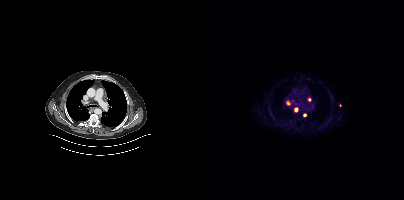
- Paired axial CT (left) and PSMA PET (right), 18F tracer
- acquired on Siemens Biograph mCT Flow 20
- slice position z = -384 mm
- PET matrix 200×200, 4.1 mm in-plane voxel size
Findings: Coordinates are pixels of the whole 404×200 image, on the PET (right) panel. (showing 4 of 5 foci) PSMA-avid tumor lesion bounding boxes (x0,y0,x1,y1): [294,107,298,112], [286,101,290,104]. Small PSMA-avid foci (2 to 4 PET voxels across) near (center x, center y): (304, 114), (309, 99).